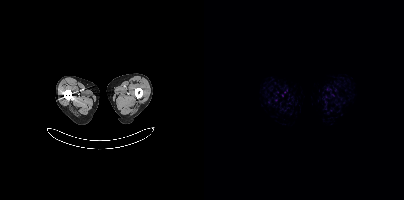
Findings: This slice has no annotated PSMA-avid lesion.
- Two-panel axial: CT | PSMA PET, [18F]PSMA-1007 tracer
- acquired on Siemens Biograph mCT Flow 20
- PET matrix 200×200, 4.1 mm in-plane voxel size